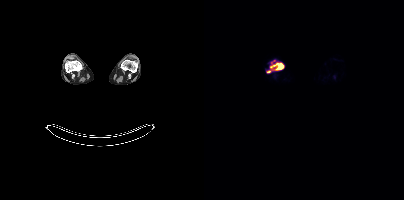
Coordinates are pixels of the whole 404×200 image, on the PET (right) panel. PSMA-avid tumor lesion bounding box (x0, y0)-(x1, y1): (270, 60)-(283, 69). Small PSMA-avid focus (2 to 4 PET voxels across) near (center x, center y): (268, 71).
modality: PSMA PET/CT | tracer: 18F | view: axial | PET matrix: 200×200